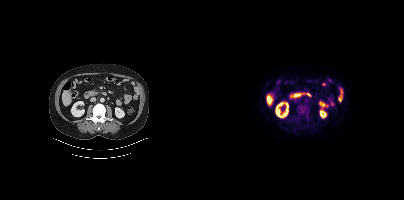
Coordinates are pixels of the whole 404×200 image, on the PET (right) panel. PSMA-avid tumor lesion bounding boxes (x1, y1, x2, y2): x1=297 y1=103 x2=309 y2=119; x1=296 y1=119 x2=302 y2=125.